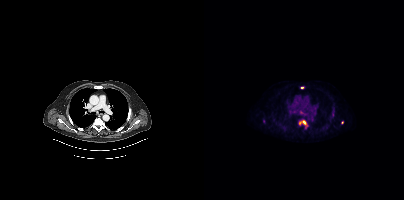
{"modality":"PSMA PET/CT","view":"axial","tracer":"[18F]PSMA-1007","image_size":[404,200],"boxes_on":"pet_panel","coord_format":"x0,y0,x1,y1","partial":true,"lesion_bboxes":[[299,121,307,128],[290,110,294,112]],"small_foci_centers":[[301,112],[302,87],[263,121],[342,122]]}